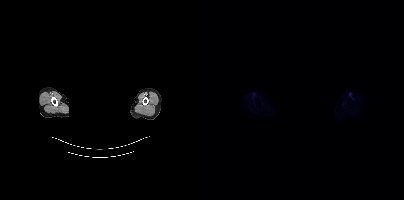
{"image_size":[404,200],"boxes_on":"pet_panel","coord_format":"x0,y0,x1,y1","psma_avid_lesions":false,"redaction":"privacy mask over head","modality":"PSMA PET/CT","view":"axial","tracer":"18F"}